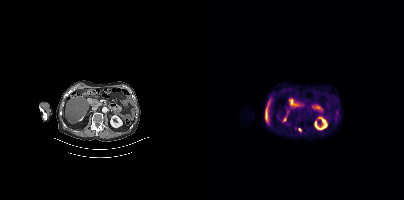
Two-panel axial: CT | PSMA PET, [18F]PSMA-1007 tracer. Slice 197 of 411. Coordinates are pixels of the whole 404×200 image, on the PET (right) panel. Small PSMA-avid focus (2 to 4 PET voxels across) near (center x, center y): (299, 129).